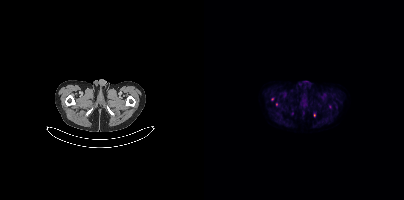
- Two-panel axial: CT | PSMA PET, [18F]PSMA-1007 tracer
- acquired on Siemens Biograph mCT Flow 20
- slice position z = -332 mm
- PET matrix 200×200, 4.1 mm in-plane voxel size
Findings: Coordinates are pixels of the whole 404×200 image, on the PET (right) panel. Small PSMA-avid foci (2 to 4 PET voxels across) near (center x, center y): (272, 99) | (276, 104).